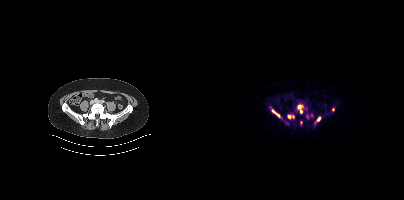
Technique: Paired axial CT (left) and PSMA PET (right), [18F]PSMA-1007 tracer. slice position z = -858 mm.
Findings: Coordinates are pixels of the whole 404×200 image, on the PET (right) panel. (showing 6 of 7 foci) PSMA-avid tumor lesion bounding boxes (x1, y1, x2, y2): x1=272 y1=109 x2=280 y2=117 / x1=288 y1=115 x2=294 y2=118 / x1=316 y1=117 x2=320 y2=121. Small PSMA-avid foci (2 to 4 PET voxels across) near (center x, center y): (299, 106) / (301, 111) / (333, 109).